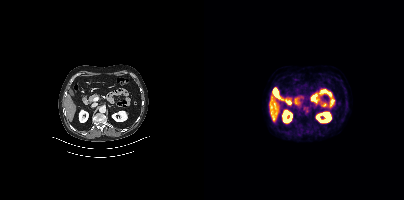
- Paired axial CT (left) and PSMA PET (right), 18F tracer
- acquired on Siemens Biograph mCT Flow 20
- slice position z = -1196 mm
- PET matrix 200×200, 4.1 mm in-plane voxel size
Findings: This slice has no annotated PSMA-avid lesion.